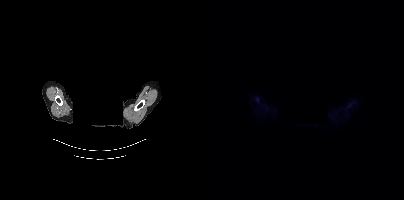
The face region was removed for patient privacy by blanking a rectangle over the head. Two-panel axial: CT | PSMA PET, 18F-PSMA tracer. Negative for PSMA-avid disease on this slice.